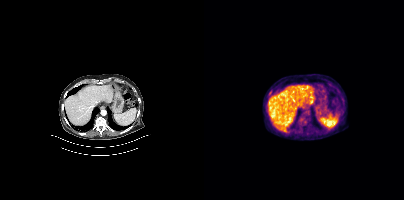
Technique: Two-panel axial: CT | PSMA PET, 18F tracer. PET matrix 200×200, 4.1 mm in-plane voxel size.
Findings: No PSMA-avid tumor lesions on this slice.